Paired axial CT (left) and PSMA PET (right), [68Ga]Ga-PSMA-11 tracer. Acquired on GE Discovery 690. Slice 6 of 263.
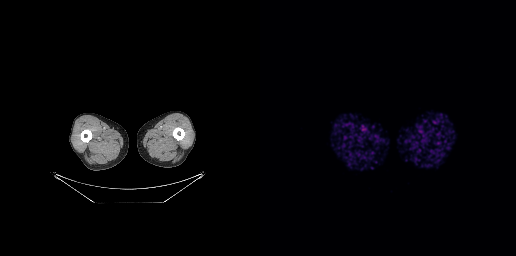
Only PSMA-avid lesion pieces thinner than 2 PET voxels on this slice (not listed).